Technique: Paired axial CT (left) and PSMA PET (right), 18F tracer. slice 199 of 401. PET matrix 200×200, 4.1 mm in-plane voxel size.
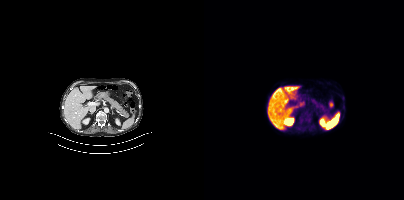
Findings: Coordinates are pixels of the whole 404×200 image, on the PET (right) panel. PSMA-avid tumor lesion bounding box (x0,y0,x1,y1): [305,116,311,122].